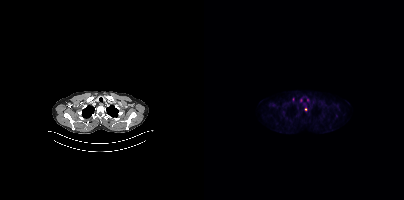
modality: PSMA PET/CT | tracer: 18F | view: axial | PET matrix: 200×200
Coordinates are pixels of the whole 404×200 image, on the PET (right) panel. Small PSMA-avid focus (2 to 4 PET voxels across) near (center x, center y): (305, 109).